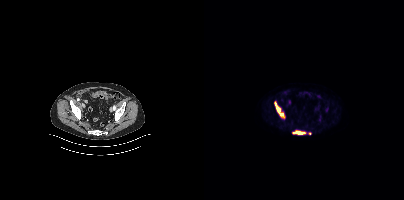
{"image_size":[404,200],"boxes_on":"pet_panel","coord_format":"x0,y0,x1,y1","lesion_bboxes":[[274,102,284,117],[293,131,305,134]],"small_foci_centers":[[310,133]],"modality":"PSMA PET/CT","view":"axial","tracer":"18F-PSMA"}